Left: CT. Right: PSMA PET, same axial level, 68Ga tracer.
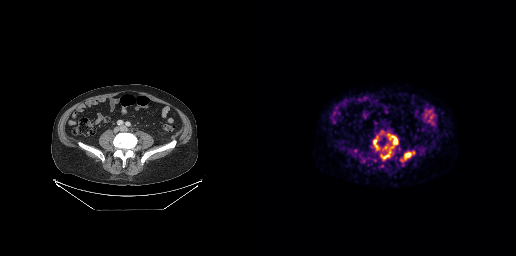
Coordinates are pixels of the whole 516×256 image, on the PET (right) panel. PSMA-avid tumor lesion bounding boxes:
| # | x0 | y0 | x1 | y1 |
|---|---|---|---|---|
| 1 | 381 | 135 | 397 | 159 |
| 2 | 404 | 152 | 411 | 159 |
| 3 | 373 | 142 | 379 | 149 |
Small PSMA-avid foci (2 to 4 PET voxels across) near (center x, center y): (385, 147); (413, 152).